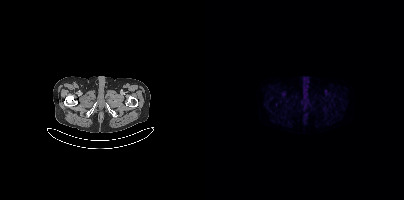
Findings: This slice has no annotated PSMA-avid lesion.
- Two-panel axial: CT | PSMA PET, 18F-PSMA tracer